- Paired axial CT (left) and PSMA PET (right), 68Ga-PSMA tracer
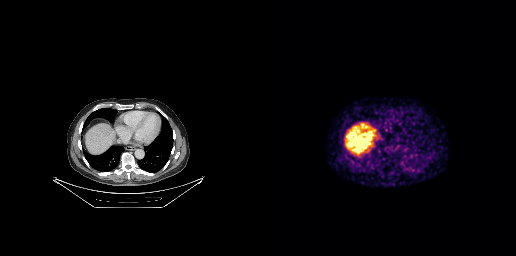
Findings: This slice has no annotated PSMA-avid lesion.